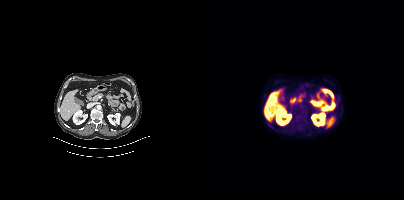
Negative for PSMA-avid disease on this slice. Two-panel axial: CT | PSMA PET, 18F tracer. PET matrix 200×200, 4.1 mm in-plane voxel size.